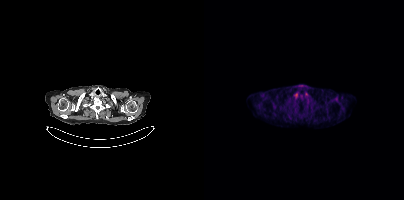
{"modality":"PSMA PET/CT","view":"axial","tracer":"[18F]PSMA-1007","image_size":[404,200],"boxes_on":"pet_panel","coord_format":"x0,y0,x1,y1","psma_avid_lesions":false}